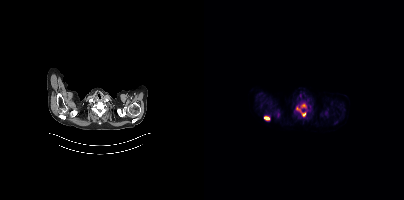
Coordinates are pixels of the whole 404×200 image, on the PET (right) panel. PSMA-avid tumor lesion bounding boxes:
| # | x0 | y0 | x1 | y1 |
|---|---|---|---|---|
| 1 | 296 | 104 | 308 | 116 |
| 2 | 264 | 117 | 269 | 119 |
Paired axial CT (left) and PSMA PET (right), 18F tracer. Acquired on Siemens Biograph mCT Flow 20. Slice position z = -967 mm. PET matrix 200×200, 4.1 mm in-plane voxel size.